Technique: Paired axial CT (left) and PSMA PET (right), 18F tracer. slice position z = -1526 mm. PET matrix 200×200, 4.1 mm in-plane voxel size.
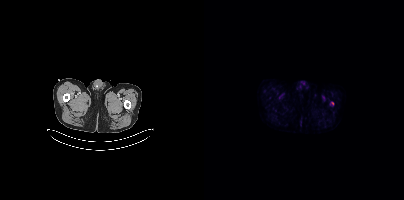
Findings: Coordinates are pixels of the whole 404×200 image, on the PET (right) panel. Small PSMA-avid focus (2 to 4 PET voxels across) near (center x, center y): (332, 103).